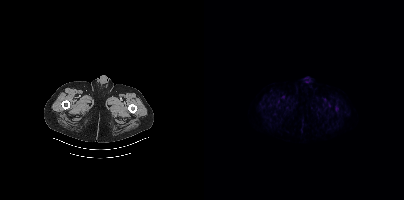
Coordinates are pixels of the whole 404×200 image, on the PET (right) panel. PSMA-avid tumor lesion bounding box (x0, y0)-(x1, y1): (335, 107)-(338, 111).